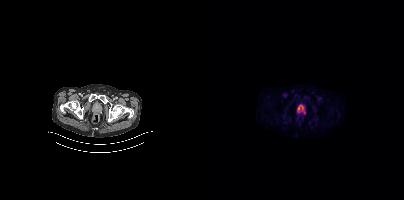
{"modality":"PSMA PET/CT","view":"axial","tracer":"18F","image_size":[404,200],"boxes_on":"pet_panel","coord_format":"x0,y0,x1,y1","lesion_bboxes":[[298,105,303,110]]}